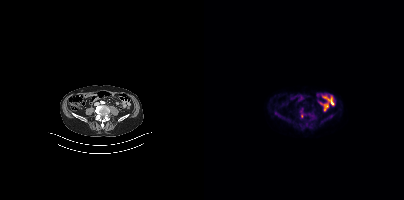
modality: PSMA PET/CT | tracer: 18F-PSMA | view: axial | PET matrix: 200×200
Coordinates are pixels of the whole 404×200 image, on the PET (right) panel. (showing 2 of 3 foci) Small PSMA-avid foci (2 to 4 PET voxels across) near (center x, center y): (306, 126) (301, 115).